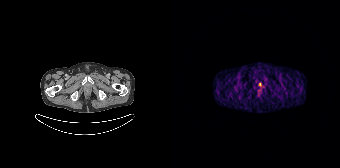
This slice has no annotated PSMA-avid lesion.